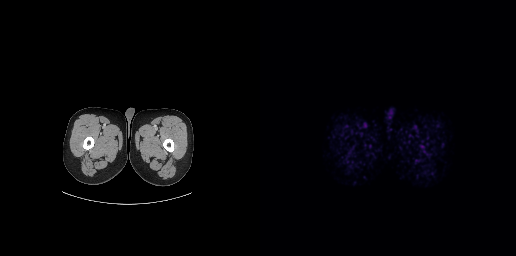
modality: PSMA PET/CT | tracer: 18F | view: axial | PET matrix: 256×256
This slice has no annotated PSMA-avid lesion.